Technique: Two-panel axial: CT | PSMA PET, 68Ga tracer. acquired on Siemens Biograph mCT Flow 20. slice 92 of 409.
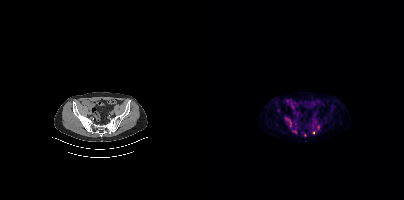
Findings: Coordinates are pixels of the whole 404×200 image, on the PET (right) panel. (showing 1 of 2 foci) Small PSMA-avid focus (2 to 4 PET voxels across) near (center x, center y): (313, 132).